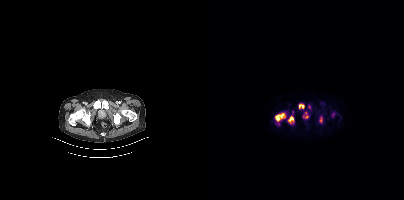
{"image_size":[404,200],"boxes_on":"pet_panel","coord_format":"x0,y0,x1,y1","lesion_bboxes":[[275,113,284,120],[288,116,293,123],[320,117,322,122],[299,104,303,107]],"small_foci_centers":[[309,107],[306,116]],"modality":"PSMA PET/CT","view":"axial","tracer":"18F-PSMA"}